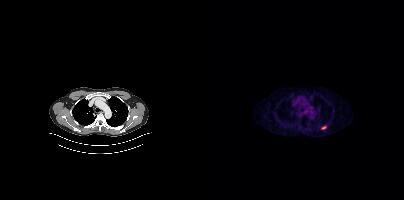
Coordinates are pixels of the whole 404×200 image, on the PET (right) panel. Small PSMA-avid focus (2 to 4 PET voxels across) near (center x, center y): (323, 127). Left: CT. Right: PSMA PET, same axial level, 68Ga-PSMA tracer. Acquired on Siemens Biograph mCT Flow 20. Slice 304 of 397. PET matrix 200×200, 4.1 mm in-plane voxel size.